- Two-panel axial: CT | PSMA PET, 68Ga tracer
- PET matrix 200×200, 4.1 mm in-plane voxel size
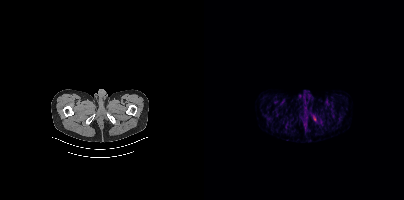
Findings: Only PSMA-avid lesion pieces thinner than 2 PET voxels on this slice (not listed).